- Two-panel axial: CT | PSMA PET, [18F]PSMA-1007 tracer
- slice 68 of 356
- PET matrix 200×200, 4.1 mm in-plane voxel size
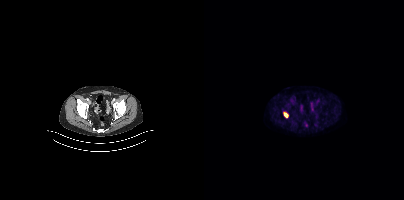
Findings: Coordinates are pixels of the whole 404×200 image, on the PET (right) panel. PSMA-avid tumor lesion bounding box (x1, y1, x2, y2): x1=284 y1=112 x2=288 y2=117.